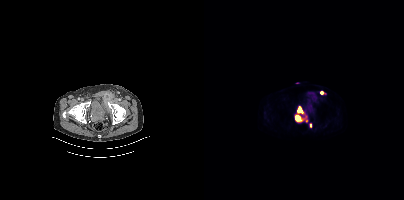
- Paired axial CT (left) and PSMA PET (right), [18F]PSMA-1007 tracer
- acquired on Siemens Biograph mCT Flow 20
- slice 71 of 427
- PET matrix 200×200, 4.1 mm in-plane voxel size
Findings: Coordinates are pixels of the whole 404×200 image, on the PET (right) panel. PSMA-avid tumor lesion bounding boxes (x0,y0,x1,y1): [295,115,301,121] [297,107,303,113]. Small PSMA-avid foci (2 to 4 PET voxels across) near (center x, center y): (321, 92) (310, 125).